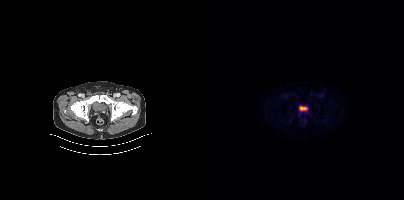
{"modality":"PSMA PET/CT","view":"axial","tracer":"18F","image_size":[404,200],"boxes_on":"pet_panel","coord_format":"x0,y0,x1,y1","lesion_bboxes":[],"small_foci_centers":[[299,115],[308,113]]}